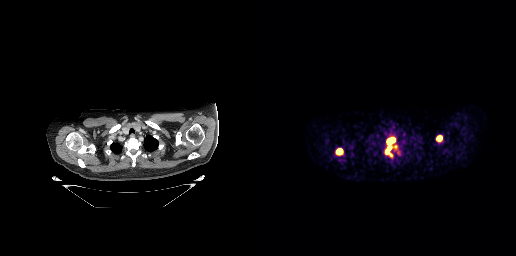
Findings: Coordinates are pixels of the whole 516×256 image, on the PET (right) panel. PSMA-avid tumor lesion bounding boxes (x1, y1, x2, y2): x1=385 y1=137 x2=395 y2=157 / x1=335 y1=148 x2=343 y2=155 / x1=437 y1=136 x2=441 y2=140. Small PSMA-avid focus (2 to 4 PET voxels across) near (center x, center y): (395, 146).
Technique: Left: CT. Right: PSMA PET, same axial level, 68Ga tracer. slice 222 of 263. PET matrix 256×256, 2.7 mm in-plane voxel size.